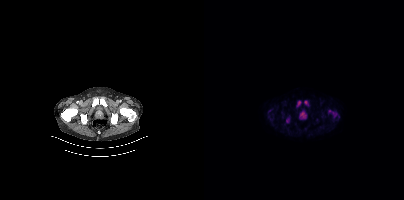
Findings: Coordinates are pixels of the whole 404×200 image, on the PET (right) panel. PSMA-avid tumor lesion bounding boxes (x1, y1, x2, y2): x1=328 y1=110 x2=337 y2=117 / x1=300 y1=112 x2=306 y2=118 / x1=286 y1=117 x2=289 y2=122 / x1=297 y1=101 x2=301 y2=106 / x1=304 y1=101 x2=308 y2=105.
- Left: CT. Right: PSMA PET, same axial level, 18F tracer
- acquired on Siemens Biograph mCT Flow 20
- PET matrix 200×200, 4.1 mm in-plane voxel size